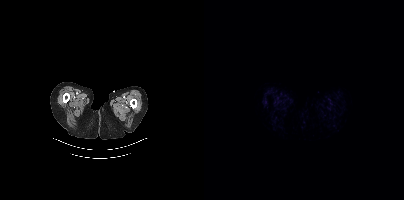
No PSMA-avid tumor lesions on this slice.